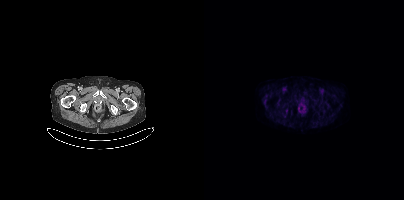
This slice has no annotated PSMA-avid lesion.